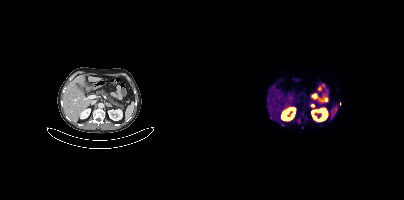
Paired axial CT (left) and PSMA PET (right), [68Ga]Ga-PSMA-11 tracer. PET matrix 200×200, 4.1 mm in-plane voxel size. Coordinates are pixels of the whole 404×200 image, on the PET (right) panel. (showing 2 of 5 foci) Small PSMA-avid foci (2 to 4 PET voxels across) near (center x, center y): (271, 117); (299, 121).